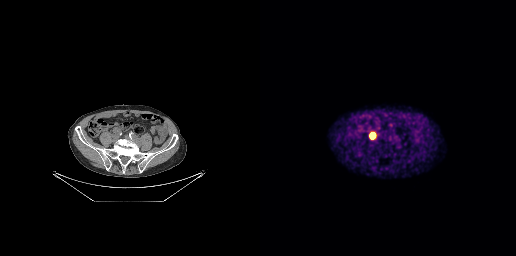
Coordinates are pixels of the whole 516×256 image, on the PET (right) panel. PSMA-avid tumor lesion bounding box (x0, y0)-(x1, y1): (370, 133)-(374, 138).
modality: PSMA PET/CT | tracer: 68Ga | view: axial | PET matrix: 256×256